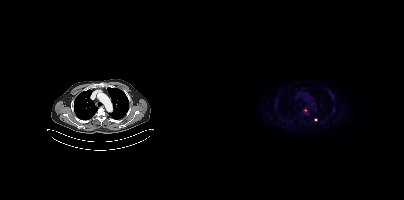
Two-panel axial: CT | PSMA PET, [18F]PSMA-1007 tracer. Acquired on Siemens Biograph mCT Flow 20. PET matrix 200×200, 4.1 mm in-plane voxel size. Coordinates are pixels of the whole 404×200 image, on the PET (right) panel. (showing 2 of 3 foci) Small PSMA-avid foci (2 to 4 PET voxels across) near (center x, center y): (332, 96) | (315, 119).